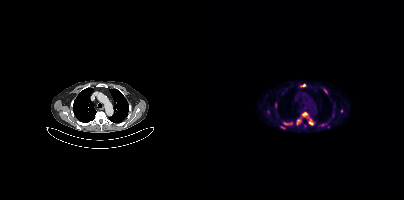
modality: PSMA PET/CT | tracer: 18F-PSMA | view: axial | PET matrix: 200×200
Coordinates are pixels of the whole 404×200 image, on the PET (right) panel. (showing 7 of 9 foci) PSMA-avid tumor lesion bounding boxes (x0, y0)-(x1, y1): (302, 112)-(307, 116); (309, 119)-(313, 125); (297, 119)-(300, 124); (324, 89)-(327, 93); (284, 122)-(289, 124); (301, 84)-(305, 86). Small PSMA-avid focus (2 to 4 PET voxels across) near (center x, center y): (282, 127).